modality: PSMA PET/CT | tracer: 18F-PSMA | view: axial | PET matrix: 200×200 | de-identification: head region blacked out before release
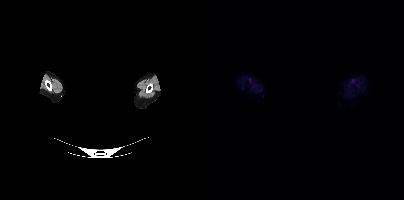
No tumor lesions annotated on this slice.